modality: PSMA PET/CT | tracer: [18F]PSMA-1007 | view: axial
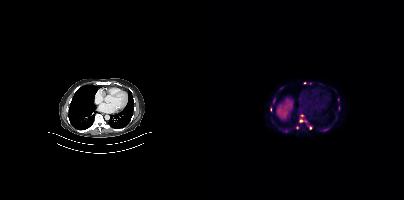
Coordinates are pixels of the whole 404×200 image, on the PET (right) panel. (showing 12 of 14 foci) PSMA-avid tumor lesion bounding boxes (x0,y0,x1,y1): [300,119,307,122], [272,98,275,102], [324,128,328,131]. Small PSMA-avid foci (2 to 4 PET voxels across) near (center x, center y): (286, 130), (281, 88), (270, 109), (297, 127), (338, 99), (302, 115), (308, 125), (310, 128), (304, 82).